modality: PSMA PET/CT | tracer: [18F]PSMA-1007 | view: axial | PET matrix: 200×200
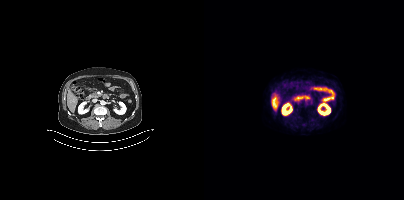
No tumor lesions annotated on this slice.